Paired axial CT (left) and PSMA PET (right), 68Ga tracer. PET matrix 200×200, 4.1 mm in-plane voxel size.
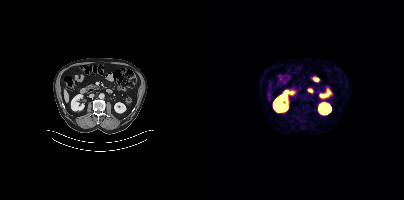
Negative for PSMA-avid disease on this slice.